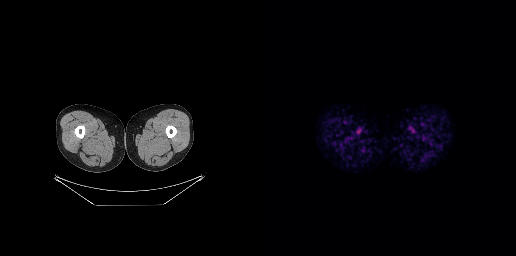
{"modality":"PSMA PET/CT","view":"axial","tracer":"18F","image_size":[516,256],"boxes_on":"pet_panel","coord_format":"x0,y0,x1,y1","psma_avid_lesions":false}